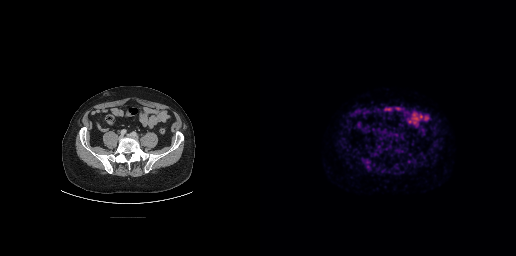
- Paired axial CT (left) and PSMA PET (right), [18F]PSMA-1007 tracer
- slice position z = -612 mm
Findings: No PSMA-avid tumor lesions on this slice.